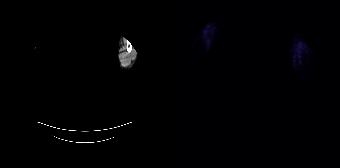
This slice has no annotated PSMA-avid lesion. Two-panel axial: CT | PSMA PET, 68Ga tracer. Slice 183 of 195. PET matrix 168×168, 4.1 mm in-plane voxel size. Any black rectangle over the head is a privacy mask, not anatomy.